Two-panel axial: CT | PSMA PET, [18F]PSMA-1007 tracer. Acquired on Siemens Biograph 64-4R TruePoint. Slice 120 of 165.
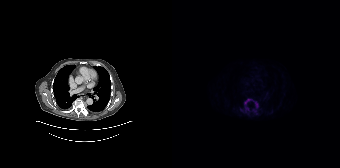
Coordinates are pixels of the whole 340×168 image, on the PET (right) panel. (showing 3 of 4 foci) PSMA-avid tumor lesion bounding boxes (x0,y0,x1,y1): [244,99,251,104], [255,102,258,107]. Small PSMA-avid focus (2 to 4 PET voxels across) near (center x, center y): (247, 109).